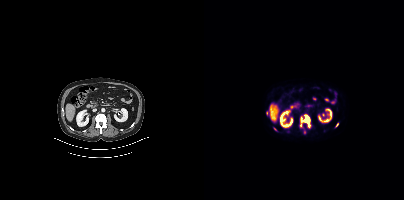
Coordinates are pixels of the whole 404×200 image, on the PET (right) panel. PSMA-avid tumor lesion bounding box (x0,y0,x1,y1): [301,115,310,127]. Small PSMA-avid foci (2 to 4 PET voxels across) near (center x, center y): (275, 129) (337, 124) (304, 132) (266, 113).